Paired axial CT (left) and PSMA PET (right), 18F-PSMA tracer. Slice position z = -269 mm.
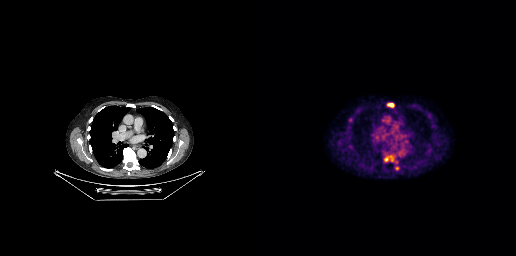
Coordinates are pixels of the whole 516×256 image, on the PET (right) panel. (showing 3 of 5 foci) PSMA-avid tumor lesion bounding boxes (x0,y0,x1,y1): [384,153,397,163]; [388,103,393,106]. Small PSMA-avid focus (2 to 4 PET voxels across) near (center x, center y): (398, 154).